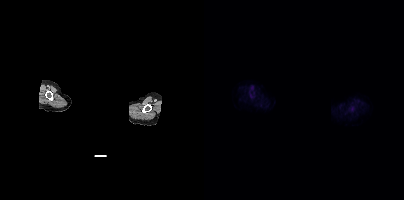
The face region was removed for patient privacy by blanking a rectangle over the head.
No tumor lesions annotated on this slice.